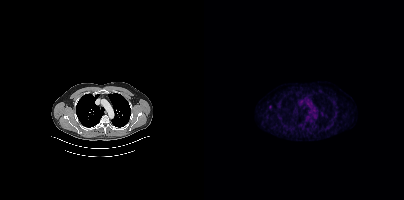
Findings: This slice has no annotated PSMA-avid lesion.
Technique: Left: CT. Right: PSMA PET, same axial level, 18F tracer. acquired on Siemens Biograph mCT Flow 20. slice 315 of 417.